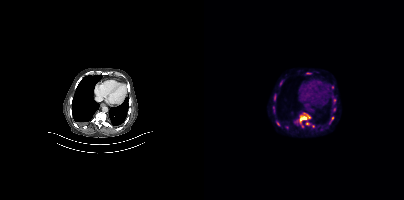
Findings: Coordinates are pixels of the whole 404×200 image, on the PET (right) panel. (showing 10 of 11 foci) PSMA-avid tumor lesion bounding boxes (x0, y0)-(x1, y1): (295, 113)-(311, 127) / (329, 116)-(333, 123) / (306, 122)-(310, 125) / (280, 81)-(282, 85) / (274, 95)-(275, 99) / (306, 73)-(310, 74). Small PSMA-avid foci (2 to 4 PET voxels across) near (center x, center y): (334, 109) / (332, 87) / (313, 126) / (277, 123).
- Two-panel axial: CT | PSMA PET, [18F]PSMA-1007 tracer
- acquired on Siemens Biograph mCT Flow 20
- slice position z = -1131 mm
- PET matrix 200×200, 4.1 mm in-plane voxel size